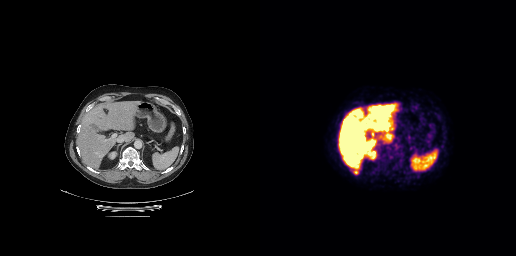
Paired axial CT (left) and PSMA PET (right), [18F]PSMA-1007 tracer. Acquired on GE Discovery 690. Slice position z = -409 mm. PET matrix 256×256, 2.7 mm in-plane voxel size. Coordinates are pixels of the whole 516×256 image, on the PET (right) panel. PSMA-avid tumor lesion bounding box (x1, y1, x2, y2): x1=353 y1=170 x2=358 y2=174.